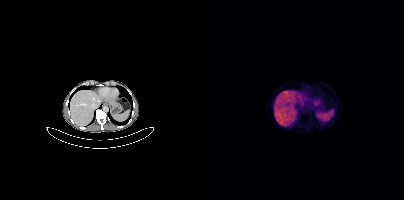
modality: PSMA PET/CT | tracer: 68Ga-PSMA | view: axial
No PSMA-avid tumor lesions on this slice.